Left: CT. Right: PSMA PET, same axial level, 68Ga tracer. Acquired on Siemens Biograph mCT Flow 20. Slice 323 of 407. PET matrix 200×200, 4.1 mm in-plane voxel size.
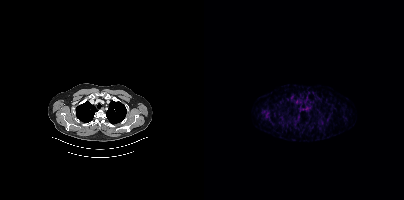
This slice has no annotated PSMA-avid lesion.